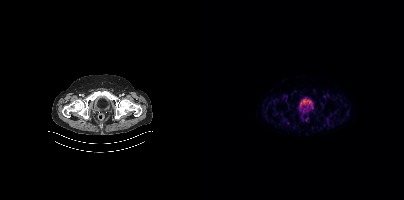
Left: CT. Right: PSMA PET, same axial level, 18F-PSMA tracer. No PSMA-avid tumor lesions on this slice.